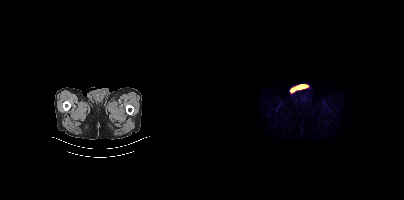
{"modality":"PSMA PET/CT","view":"axial","tracer":"[18F]PSMA-1007","image_size":[404,200],"boxes_on":"pet_panel","coord_format":"x0,y0,x1,y1","psma_avid_lesions":false}